Paired axial CT (left) and PSMA PET (right), [18F]PSMA-1007 tracer. Slice 71 of 401. PET matrix 200×200, 4.1 mm in-plane voxel size.
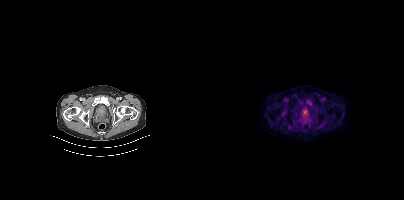
Coordinates are pixels of the whole 404×200 image, on the PET (right) panel. PSMA-avid tumor lesion bounding box (x0,y0,x1,y1): [303,110,307,114].